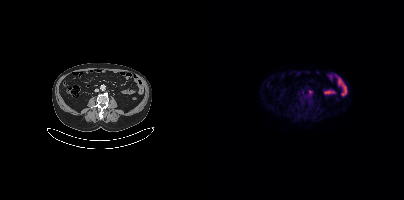
Negative for PSMA-avid disease on this slice. Paired axial CT (left) and PSMA PET (right), [18F]PSMA-1007 tracer. PET matrix 200×200, 4.1 mm in-plane voxel size.